Paired axial CT (left) and PSMA PET (right), 18F-PSMA tracer. Acquired on Siemens Biograph mCT Flow 20. Slice position z = -747 mm. PET matrix 200×200, 4.1 mm in-plane voxel size.
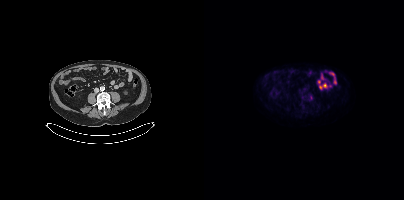
Coordinates are pixels of the whole 404×200 image, on the PET (right) panel. Small PSMA-avid focus (2 to 4 PET voxels across) near (center x, center y): (311, 97).